Two-panel axial: CT | PSMA PET, 68Ga-PSMA tracer. Acquired on Siemens Biograph mCT Flow 20. Head region blanked for anonymization (face removed).
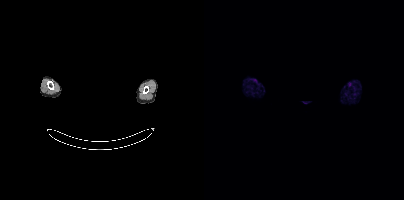
Negative for PSMA-avid disease on this slice.